Two-panel axial: CT | PSMA PET, 18F tracer. Acquired on Siemens Biograph mCT Flow 20.
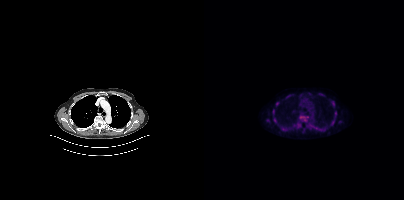
Coordinates are pixels of the whole 404×200 image, on the PET (right) panel. PSMA-avid tumor lesion bounding boxes (partial; 1 more focus not listed):
| # | x0 | y0 | x1 | y1 |
|---|---|---|---|---|
| 1 | 332 | 101 | 334 | 105 |
| 2 | 274 | 118 | 276 | 122 |
| 3 | 335 | 112 | 336 | 116 |
Small PSMA-avid foci (2 to 4 PET voxels across) near (center x, center y): (277, 103); (273, 111); (334, 120).